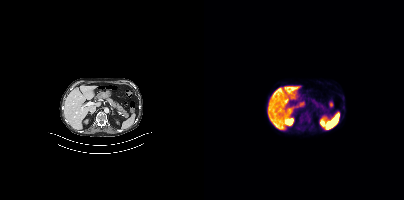
modality: PSMA PET/CT | tracer: 18F-PSMA | view: axial | PET matrix: 200×200
Coordinates are pixels of the whole 404×200 image, on the PET (right) panel. PSMA-avid tumor lesion bounding box (x0,y0,x1,y1): [305,116,311,122].